Left: CT. Right: PSMA PET, same axial level, 68Ga-PSMA tracer. Slice position z = -766 mm.
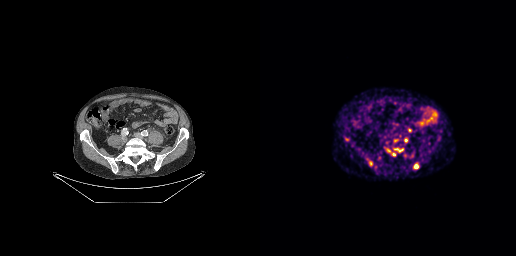
Coordinates are pixels of the whole 516×256 image, on the PET (right) panel. PSMA-avid tumor lesion bounding boxes (partial; 1 more focus not listed):
| # | x0 | y0 | x1 | y1 |
|---|---|---|---|---|
| 1 | 414 | 162 | 418 | 168 |
| 2 | 369 | 161 | 372 | 165 |
| 3 | 345 | 137 | 349 | 141 |
| 4 | 396 | 148 | 403 | 151 |
Small PSMA-avid focus (2 to 4 PET voxels across) near (center x, center y): (405, 140).